Technique: Two-panel axial: CT | PSMA PET, 18F-PSMA tracer. PET matrix 200×200, 4.1 mm in-plane voxel size.
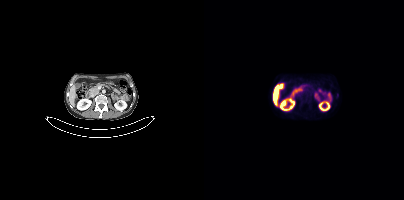
Findings: Coordinates are pixels of the whole 404×200 image, on the PET (right) panel. PSMA-avid tumor lesion bounding box (x1, y1, x2, y2): x1=337 y1=93 x2=338 y2=97.